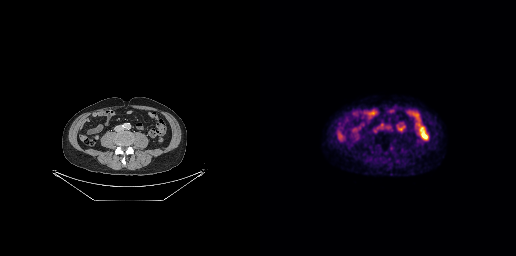
Left: CT. Right: PSMA PET, same axial level, 18F tracer. Acquired on GE Discovery 690. Slice position z = -547 mm. Coordinates are pixels of the whole 516×256 image, on the PET (right) panel. Small PSMA-avid focus (2 to 4 PET voxels across) near (center x, center y): (381, 124).